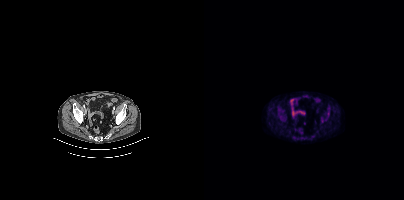
Coordinates are pixels of the whole 404×200 image, on the PET (right) panel. PSMA-avid tumor lesion bounding boxes:
| # | x0 | y0 | x1 | y1 |
|---|---|---|---|---|
| 1 | 321 | 117 | 327 | 122 |
Left: CT. Right: PSMA PET, same axial level, [18F]PSMA-1007 tracer. Slice position z = -1522 mm. PET matrix 200×200, 4.1 mm in-plane voxel size.